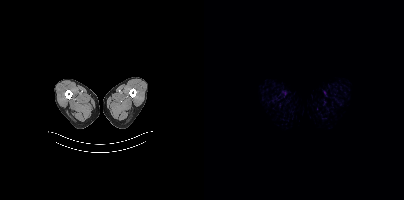
No PSMA-avid tumor lesions on this slice.